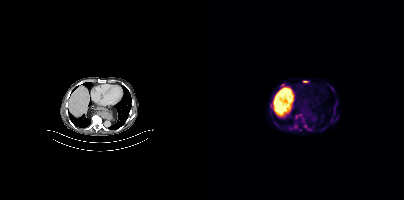
Technique: Left: CT. Right: PSMA PET, same axial level, 18F tracer. acquired on Siemens Biograph mCT Flow 20.
Findings: Coordinates are pixels of the whole 404×200 image, on the PET (right) panel. (showing 5 of 6 foci) PSMA-avid tumor lesion bounding boxes (x0, y0)-(x1, y1): (305, 126)-(311, 130); (303, 81)-(308, 82). Small PSMA-avid foci (2 to 4 PET voxels across) near (center x, center y): (282, 85); (334, 107); (296, 116).